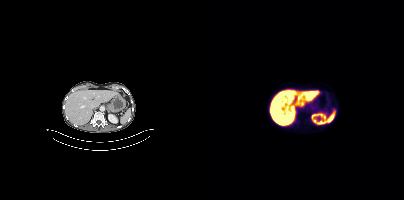
modality: PSMA PET/CT | tracer: [18F]PSMA-1007 | view: axial | PET matrix: 200×200
This slice has no annotated PSMA-avid lesion.